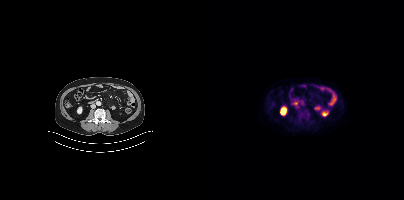
No tumor lesions annotated on this slice.